Technique: Paired axial CT (left) and PSMA PET (right), [18F]PSMA-1007 tracer.
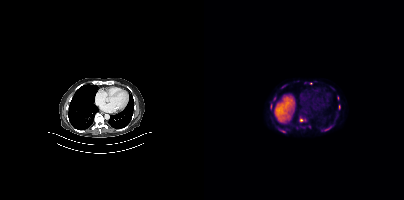
Findings: Coordinates are pixels of the whole 404×200 image, on the PET (right) panel. (showing 8 of 10 foci) PSMA-avid tumor lesion bounding boxes (x0, y0)-(x1, y1): (324, 126)-(331, 130) | (300, 119)-(305, 121) | (273, 97)-(276, 101) | (281, 130)-(285, 132). Small PSMA-avid foci (2 to 4 PET voxels across) near (center x, center y): (282, 86) | (337, 97) | (339, 106) | (310, 83).